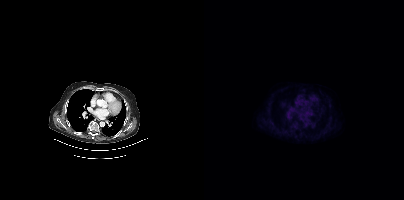
{"modality":"PSMA PET/CT","view":"axial","tracer":"18F","image_size":[404,200],"boxes_on":"pet_panel","coord_format":"x0,y0,x1,y1","psma_avid_lesions":false}